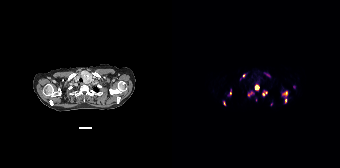
Coordinates are pixels of the whole 340×168 image, on the PET (right) panel. (showing 11 of 12 foci) PSMA-avid tumor lesion bounding boxes (x1, y1, x2, y2): x1=254 y1=84 x2=259 y2=90 / x1=262 y1=90 x2=267 y2=96 / x1=282 y1=91 x2=287 y2=96 / x1=248 y1=91 x2=253 y2=96 / x1=228 y1=89 x2=231 y2=95 / x1=223 y1=101 x2=225 y2=105 / x1=285 y1=98 x2=286 y2=103 / x1=266 y1=73 x2=270 y2=76. Small PSMA-avid foci (2 to 4 PET voxels across) near (center x, center y): (244, 75) / (271, 104) / (293, 86).